Two-panel axial: CT | PSMA PET, [68Ga]Ga-PSMA-11 tracer.
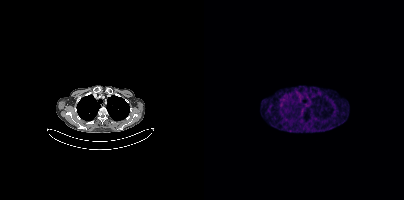
This slice has no annotated PSMA-avid lesion.